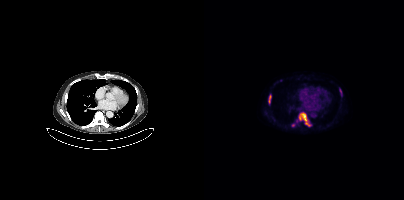
Two-panel axial: CT | PSMA PET, 18F tracer. Slice 275 of 429. PET matrix 200×200, 4.1 mm in-plane voxel size. Coordinates are pixels of the whole 404×200 image, on the PET (right) panel. (showing 4 of 5 foci) PSMA-avid tumor lesion bounding boxes (x0,y0,x1,y1): [299,112,310,126], [268,95,271,103], [291,123,295,126], [340,89,341,95].